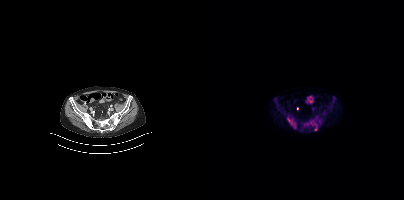
{"modality":"PSMA PET/CT","view":"axial","tracer":"[18F]PSMA-1007","image_size":[404,200],"boxes_on":"pet_panel","coord_format":"x0,y0,x1,y1","partial":true,"lesion_bboxes":[[288,117,295,126],[310,120,315,125],[274,98,279,109],[314,126,317,130]],"small_foci_centers":[[306,124]]}